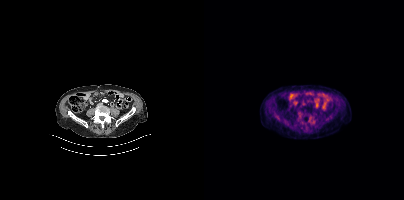
{"modality":"PSMA PET/CT","view":"axial","tracer":"18F-PSMA","image_size":[404,200],"boxes_on":"pet_panel","coord_format":"x0,y0,x1,y1","psma_avid_lesions":false}